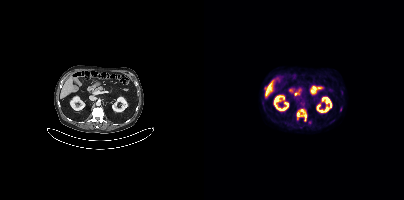
modality: PSMA PET/CT | tracer: [18F]PSMA-1007 | view: axial | PET matrix: 200×200
Coordinates are pixels of the whole 404×200 image, on the PET (right) panel. PSMA-avid tumor lesion bounding box (x1, y1, x2, y2): x1=297 y1=109 x2=306 y2=121. Small PSMA-avid focus (2 to 4 PET voxels across) near (center x, center y): (266, 88).